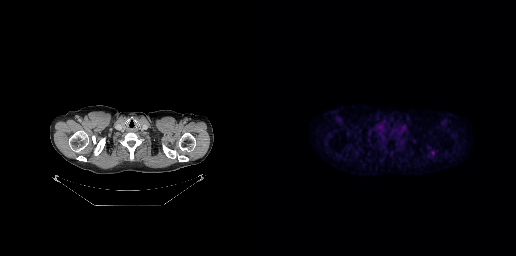
No PSMA-avid tumor lesions on this slice.
modality: PSMA PET/CT | tracer: [18F]PSMA-1007 | view: axial | PET matrix: 256×256